- Left: CT. Right: PSMA PET, same axial level, [68Ga]Ga-PSMA-11 tracer
- acquired on Siemens Biograph 64-4R TruePoint
- PET matrix 168×168, 4.1 mm in-plane voxel size
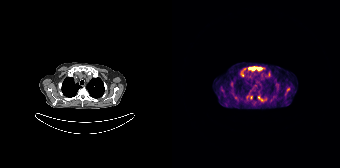
Findings: Coordinates are pixels of the whole 340×168 image, on the PET (right) panel. (showing 10 of 11 foci) PSMA-avid tumor lesion bounding boxes (x0,y0,x1,y1): [248,67,261,70] [241,68,245,76] [268,71,270,76] [258,96,262,100]. Small PSMA-avid foci (2 to 4 PET voxels across) near (center x, center y): (265, 99) (288, 89) (251, 97) (235, 97) (231, 84) (270, 100).